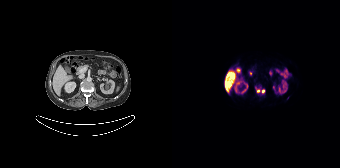
Paired axial CT (left) and PSMA PET (right), 18F-PSMA tracer. PET matrix 168×168, 4.1 mm in-plane voxel size. Coordinates are pixels of the whole 340×168 image, on the PET (right) panel. PSMA-avid tumor lesion bounding box (x0, y0)-(x1, y1): (255, 86)-(265, 94).